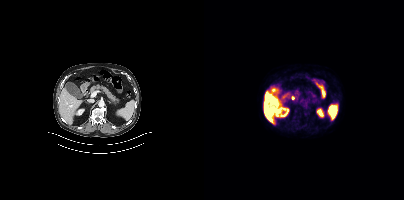
{"modality":"PSMA PET/CT","view":"axial","tracer":"18F","image_size":[404,200],"boxes_on":"pet_panel","coord_format":"x0,y0,x1,y1","psma_avid_lesions":false}